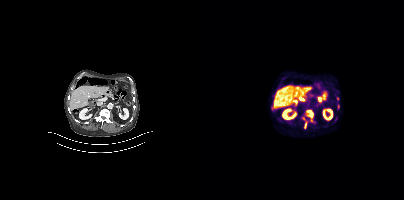
- Left: CT. Right: PSMA PET, same axial level, 18F tracer
- slice position z = -1213 mm
Findings: Coordinates are pixels of the whole 404×200 image, on the PET (right) panel. (showing 3 of 4 foci) PSMA-avid tumor lesion bounding boxes (x1, y1, x2, y2): x1=305 y1=109 x2=313 y2=122 | x1=303 y1=117 x2=307 y2=127. Small PSMA-avid focus (2 to 4 PET voxels across) near (center x, center y): (338, 106).